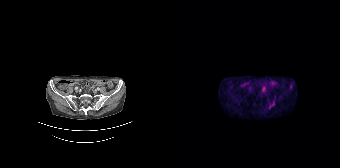
Coordinates are pixels of the whole 340×168 image, on the PET (right) panel. PSMA-avid tumor lesion bounding box (x1, y1, x2, y2): x1=269 y1=103 x2=273 y2=107. Small PSMA-avid focus (2 to 4 PET voxels across) near (center x, center y): (263, 88).
modality: PSMA PET/CT | tracer: [68Ga]Ga-PSMA-11 | view: axial | PET matrix: 168×168